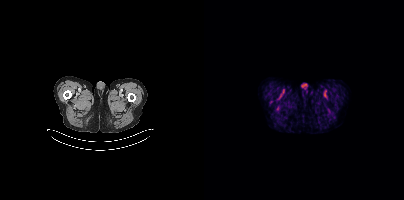
Left: CT. Right: PSMA PET, same axial level, 18F tracer. Slice 21 of 429. No PSMA-avid tumor lesions on this slice.